Two-panel axial: CT | PSMA PET, 18F-PSMA tracer.
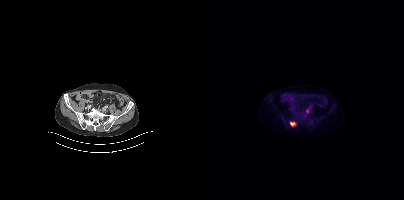
Coordinates are pixels of the whole 404×200 image, on the PET (right) panel. PSMA-avid tumor lesion bounding box (x1, y1, x2, y2): x1=290 y1=122 x2=295 y2=126.